- Paired axial CT (left) and PSMA PET (right), [68Ga]Ga-PSMA-11 tracer
- slice 61 of 299
- PET matrix 256×256, 2.7 mm in-plane voxel size
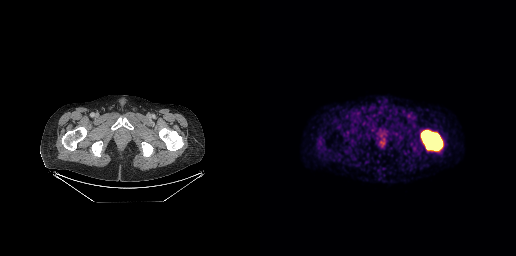
Findings: Coordinates are pixels of the whole 516×256 image, on the PET (right) panel. PSMA-avid tumor lesion bounding box (x0, y0)-(x1, y1): (421, 130)-(442, 150).